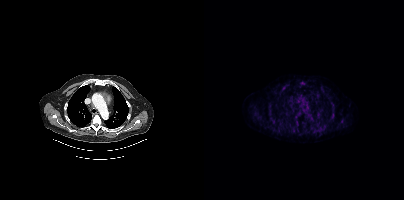
Coordinates are pixels of the whole 404×200 image, on the PET (right) panel. Small PSMA-avid focus (2 to 4 PET voxels across) near (center x, center y): (283, 88). Left: CT. Right: PSMA PET, same axial level, [18F]PSMA-1007 tracer. Acquired on Siemens Biograph mCT Flow 20. Slice position z = -413 mm. PET matrix 200×200, 4.1 mm in-plane voxel size.